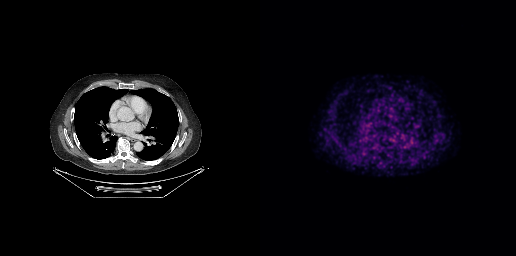
modality: PSMA PET/CT | tracer: 68Ga | view: axial | PET matrix: 256×256
This slice has no annotated PSMA-avid lesion.